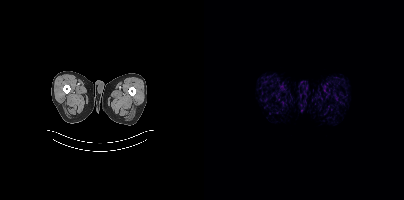
No PSMA-avid tumor lesions on this slice.